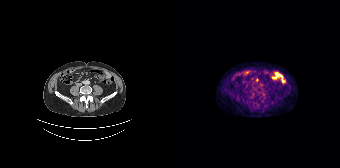
{"modality":"PSMA PET/CT","view":"axial","tracer":"68Ga-PSMA","image_size":[340,168],"boxes_on":"pet_panel","coord_format":"x0,y0,x1,y1","lesion_bboxes":[[255,78,258,82]]}